Two-panel axial: CT | PSMA PET, 18F-PSMA tracer. Acquired on GE Discovery 690. Slice 145 of 263.
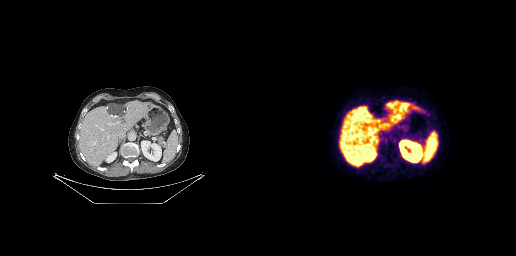
This slice has no annotated PSMA-avid lesion.